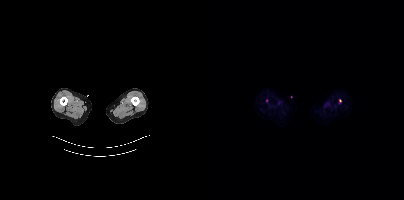
Paired axial CT (left) and PSMA PET (right), 18F-PSMA tracer. Acquired on Siemens Biograph mCT Flow 20. Coordinates are pixels of the whole 404×200 image, on the PET (right) panel. Small PSMA-avid foci (2 to 4 PET voxels across) near (center x, center y): (340, 100), (266, 100).